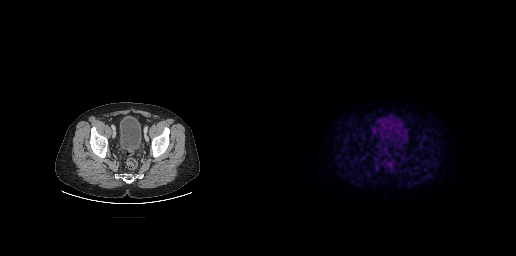
{"modality":"PSMA PET/CT","view":"axial","tracer":"18F-PSMA","image_size":[516,256],"boxes_on":"pet_panel","coord_format":"x0,y0,x1,y1","psma_avid_lesions":false}